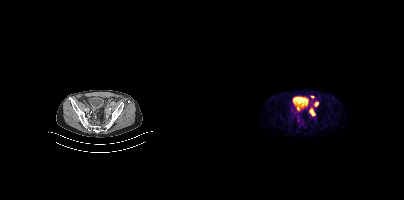
Findings: Coordinates are pixels of the whole 404×200 image, on the PET (right) panel. PSMA-avid tumor lesion bounding boxes (x0, y0)-(x1, y1): (309, 108)-(315, 115) | (314, 102)-(318, 106) | (297, 106)-(299, 110). Small PSMA-avid focus (2 to 4 PET voxels across) near (center x, center y): (312, 96).
- Left: CT. Right: PSMA PET, same axial level, 68Ga tracer
- slice position z = -1368 mm